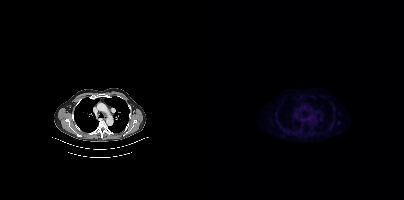
modality: PSMA PET/CT | tracer: 18F-PSMA | view: axial | PET matrix: 200×200
This slice has no annotated PSMA-avid lesion.